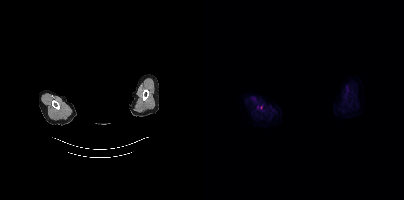
Left: CT. Right: PSMA PET, same axial level, 18F-PSMA tracer. Acquired on Siemens Biograph mCT Flow 20. PET matrix 200×200, 4.1 mm in-plane voxel size. Facial anatomy redacted by setting a rectangular region of the head to black. Negative for PSMA-avid disease on this slice.